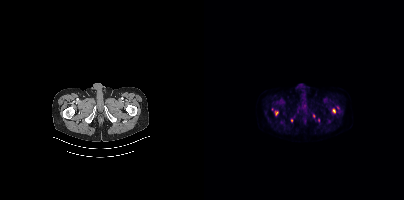
- Paired axial CT (left) and PSMA PET (right), 18F tracer
Findings: Coordinates are pixels of the whole 404×200 image, on the PET (right) panel. (showing 4 of 6 foci) PSMA-avid tumor lesion bounding boxes (x0,y0,x1,y1): [332,108,335,113], [275,111,278,115]. Small PSMA-avid foci (2 to 4 PET voxels across) near (center x, center y): (291, 120), (313, 116).